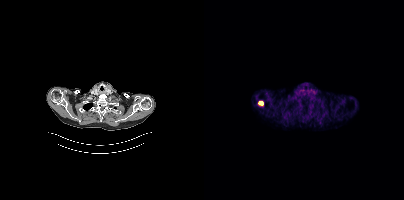
Left: CT. Right: PSMA PET, same axial level, 18F tracer.
Coordinates are pixels of the whole 404×200 image, on the PET (right) panel. PSMA-avid tumor lesion bounding boxes:
| # | x0 | y0 | x1 | y1 |
|---|---|---|---|---|
| 1 | 258 | 101 | 263 | 105 |